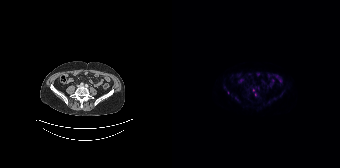
{"modality":"PSMA PET/CT","view":"axial","tracer":"18F","image_size":[340,168],"boxes_on":"pet_panel","coord_format":"x0,y0,x1,y1","partial":true,"lesion_bboxes":[]}